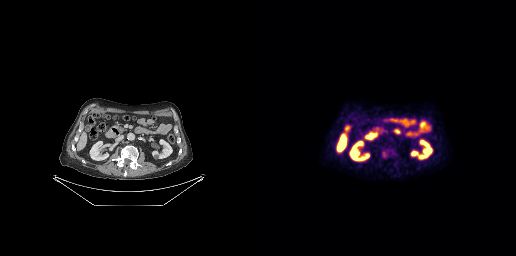
Coordinates are pixels of the whole 516×256 image, on the PET (right) panel. PSMA-avid tumor lesion bounding boxes:
| # | x0 | y0 | x1 | y1 |
|---|---|---|---|---|
| 1 | 382 | 149 | 390 | 158 |
Two-panel axial: CT | PSMA PET, 18F-PSMA tracer.